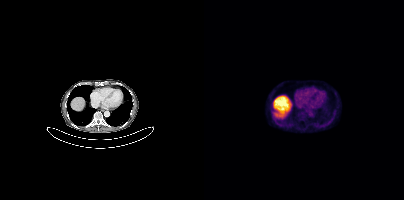
{"modality":"PSMA PET/CT","view":"axial","tracer":"18F-PSMA","image_size":[404,200],"boxes_on":"pet_panel","coord_format":"x0,y0,x1,y1","psma_avid_lesions":false}